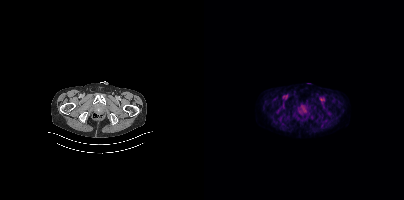
Coordinates are pixels of the whole 404×200 image, on the PET (right) panel. PSMA-avid tumor lesion bounding box (x1, y1, x2, y2): x1=299 y1=106 x2=307 y2=115.